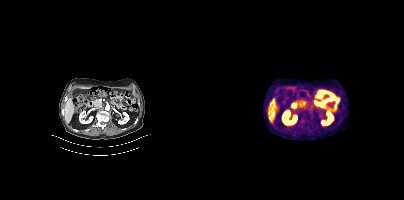
Findings: No tumor lesions annotated on this slice.
- Paired axial CT (left) and PSMA PET (right), 18F tracer
- PET matrix 200×200, 4.1 mm in-plane voxel size